Technique: Two-panel axial: CT | PSMA PET, 18F tracer.
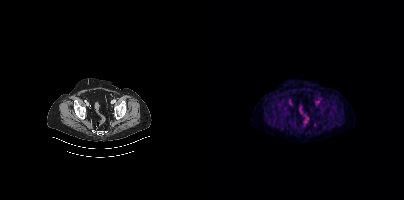
Findings: No tumor lesions annotated on this slice.